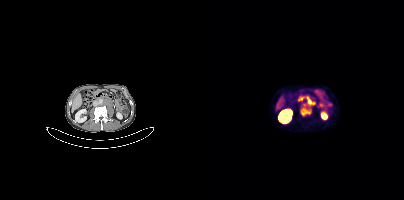
Left: CT. Right: PSMA PET, same axial level, [68Ga]Ga-PSMA-11 tracer. PET matrix 200×200, 4.1 mm in-plane voxel size. Coordinates are pixels of the whole 404×200 image, on the PET (right) panel. PSMA-avid tumor lesion bounding box (x1, y1, x2, y2): x1=300 y1=96 x2=315 y2=116.